Paired axial CT (left) and PSMA PET (right), [18F]PSMA-1007 tracer. PET matrix 200×200, 4.1 mm in-plane voxel size.
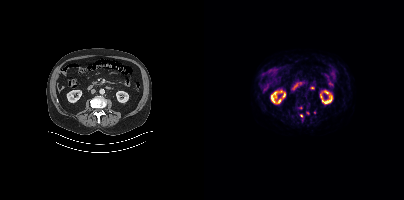
Coordinates are pixels of the whole 404×200 image, on the PET (right) panel. Small PSMA-avid foci (2 to 4 PET voxels across) near (center x, center y): (301, 115), (308, 113), (314, 112), (300, 107).